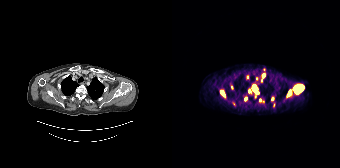
{"modality":"PSMA PET/CT","view":"axial","tracer":"[68Ga]Ga-PSMA-11","image_size":[340,168],"boxes_on":"pet_panel","coord_format":"x0,y0,x1,y1","partial":true,"lesion_bboxes":[[293,85,304,93],[287,90,291,95],[253,89,257,92]],"small_foci_centers":[[222,93],[263,75],[261,80],[254,86],[272,98],[247,77],[231,87],[245,99],[256,78]]}